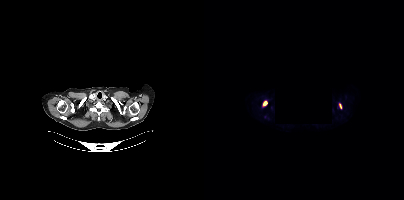
Paired axial CT (left) and PSMA PET (right), 18F-PSMA tracer. A rectangular region was set to black for de-identification. Coordinates are pixels of the whole 404×200 image, on the PET (right) panel. PSMA-avid tumor lesion bounding boxes (x0,y0,x1,y1): [262,100,267,106] [339,103,341,108].